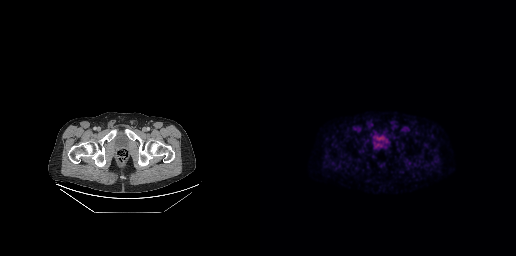
Left: CT. Right: PSMA PET, same axial level, [18F]PSMA-1007 tracer. Only PSMA-avid lesion pieces thinner than 2 PET voxels on this slice (not listed).